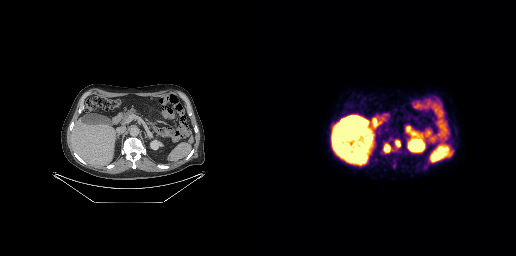
Findings: Coordinates are pixels of the whole 516×256 image, on the PET (right) panel. PSMA-avid tumor lesion bounding boxes (x0,y0,x1,y1): [384,144,394,152] [395,140,400,146].
Technique: Left: CT. Right: PSMA PET, same axial level, [18F]PSMA-1007 tracer. PET matrix 256×256, 2.7 mm in-plane voxel size.